Technique: Left: CT. Right: PSMA PET, same axial level, 18F-PSMA tracer.
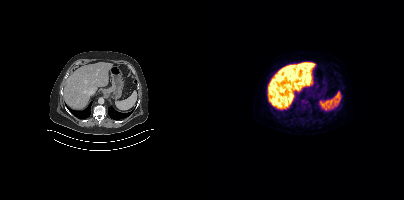
Findings: Coordinates are pixels of the whole 404×200 image, on the PET (right) panel. Small PSMA-avid foci (2 to 4 PET voxels across) near (center x, center y): (305, 108) (308, 106).